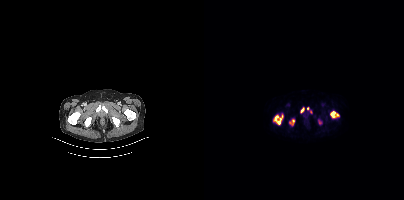
{"modality":"PSMA PET/CT","view":"axial","tracer":"18F","image_size":[404,200],"boxes_on":"pet_panel","coord_format":"x0,y0,x1,y1","lesion_bboxes":[[274,115,282,124],[330,111,338,117],[289,119,294,125],[301,108,303,112]],"small_foci_centers":[[319,122],[307,108]]}